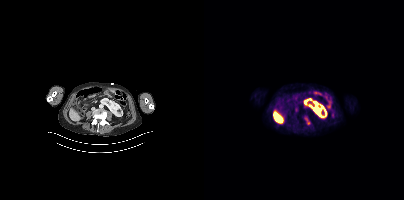
{"modality":"PSMA PET/CT","view":"axial","tracer":"18F-PSMA","image_size":[404,200],"boxes_on":"pet_panel","coord_format":"x0,y0,x1,y1","partial":true,"lesion_bboxes":[],"small_foci_centers":[[308,123]]}